Paired axial CT (left) and PSMA PET (right), 68Ga tracer. Slice 15 of 263. PET matrix 256×256, 2.7 mm in-plane voxel size.
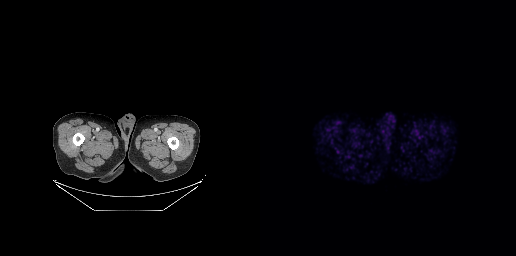
Negative for PSMA-avid disease on this slice.